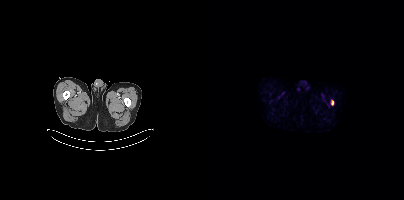
Coordinates are pixels of the whole 404×200 image, on the PET (right) panel. PSMA-avid tumor lesion bounding box (x0, y0)-(x1, y1): (331, 100)-(333, 105). Paired axial CT (left) and PSMA PET (right), 18F tracer. Acquired on Siemens Biograph mCT Flow 20. Slice position z = -1544 mm. PET matrix 200×200, 4.1 mm in-plane voxel size.